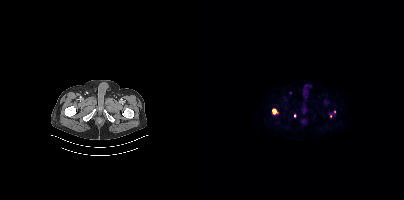
{"modality":"PSMA PET/CT","view":"axial","tracer":"18F","image_size":[404,200],"boxes_on":"pet_panel","coord_format":"x0,y0,x1,y1","lesion_bboxes":[[272,108,277,114]],"small_foci_centers":[[294,115],[330,116],[334,111]]}